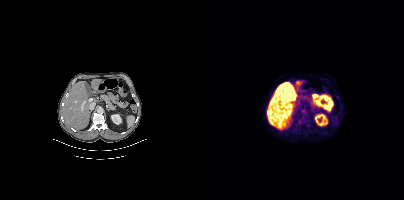
{"modality":"PSMA PET/CT","view":"axial","tracer":"18F","image_size":[404,200],"boxes_on":"pet_panel","coord_format":"x0,y0,x1,y1","lesion_bboxes":[],"small_foci_centers":[[300,120]]}